Left: CT. Right: PSMA PET, same axial level, 18F-PSMA tracer. Acquired on Siemens Biograph mCT Flow 20. Slice position z = -848 mm.
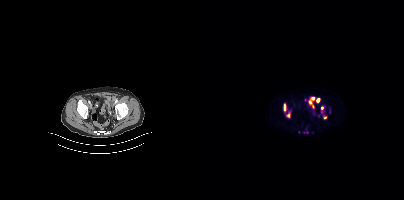
Coordinates are pixels of the whole 404×200 image, on the PET (right) panel. PSMA-avid tumor lesion bounding boxes:
| # | x0 | y0 | x1 | y1 |
|---|---|---|---|---|
| 1 | 309 | 97 | 314 | 108 |
| 2 | 283 | 104 | 286 | 110 |
| 3 | 317 | 98 | 319 | 102 |
| 4 | 287 | 112 | 290 | 117 |
Small PSMA-avid foci (2 to 4 PET voxels across) near (center x, center y): (322, 108); (325, 117).